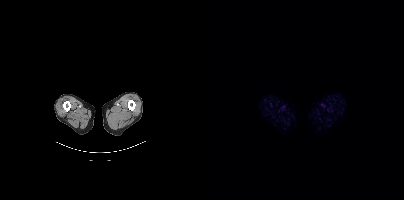
{"modality":"PSMA PET/CT","view":"axial","tracer":"[18F]PSMA-1007","image_size":[404,200],"boxes_on":"pet_panel","coord_format":"x0,y0,x1,y1","psma_avid_lesions":false}